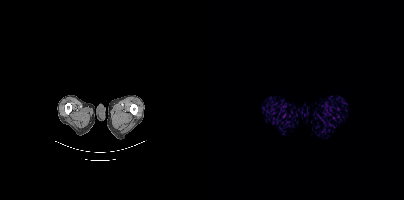
No PSMA-avid tumor lesions on this slice.
modality: PSMA PET/CT | tracer: 18F-PSMA | view: axial | PET matrix: 200×200